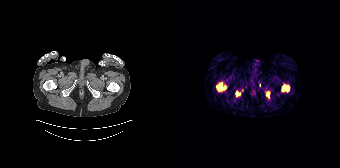
Left: CT. Right: PSMA PET, same axial level, 68Ga-PSMA tracer. Acquired on Siemens Biograph 64-4R TruePoint. Slice 47 of 195. PET matrix 168×168, 4.1 mm in-plane voxel size. Coordinates are pixels of the whole 340×168 image, on the PET (right) panel. PSMA-avid tumor lesion bounding boxes (x0, y0)-(x1, y1): (282, 85)-(289, 91) | (217, 83)-(226, 90) | (266, 91)-(269, 97) | (236, 91)-(240, 95). Small PSMA-avid focus (2 to 4 PET voxels across) near (center x, center y): (259, 85).